Two-panel axial: CT | PSMA PET, [18F]PSMA-1007 tracer. PET matrix 200×200, 4.1 mm in-plane voxel size.
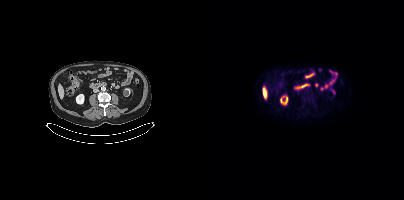
Negative for PSMA-avid disease on this slice.